- Two-panel axial: CT | PSMA PET, 18F tracer
- PET matrix 200×200, 4.1 mm in-plane voxel size
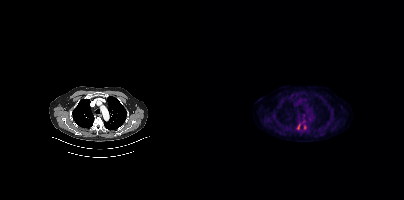
Findings: Coordinates are pixels of the whole 404×200 image, on the PET (right) panel. PSMA-avid tumor lesion bounding boxes (x0,y0,x1,y1): [297,124,300,129], [304,125,306,129].